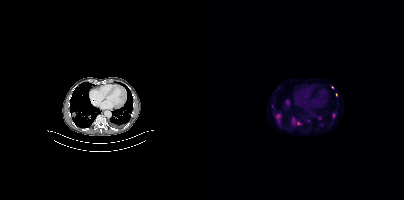
Coordinates are pixels of the whole 404×200 image, on the PET (right) panel. PSMA-avid tumor lesion bounding boxes (x0,y0,x1,y1): [275,113,281,124], [293,118,299,124], [332,113,335,117]. Small PSMA-avid foci (2 to 4 PET voxels across) near (center x, center y): (272, 105), (287, 102), (319, 118), (308, 120), (336, 94), (332, 87).